Privacy masking over the head, with the pixels inside a rectangle set to black. Paired axial CT (left) and PSMA PET (right), 18F-PSMA tracer. Acquired on Siemens Biograph mCT Flow 20.
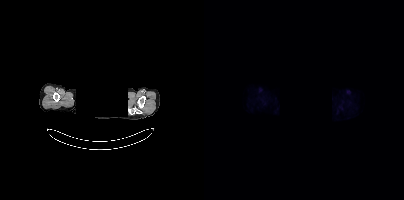
No tumor lesions annotated on this slice.